modality: PSMA PET/CT | tracer: 68Ga | view: axial | de-identification: facial region redacted
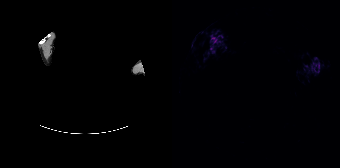
This slice has no annotated PSMA-avid lesion.